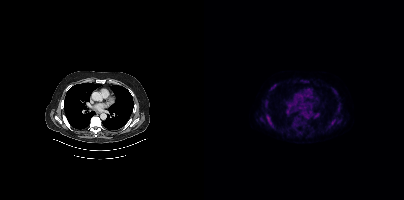
Coordinates are pixels of the whole 404×200 image, on the PET (right) panel. PSMA-avid tumor lesion bounding boxes:
| # | x0 | y0 | x1 | y1 |
|---|---|---|---|---|
| 1 | 266 | 114 | 272 | 125 |
| 2 | 292 | 120 | 301 | 128 |
| 3 | 270 | 84 | 276 | 89 |
| 4 | 330 | 118 | 336 | 124 |
| 5 | 264 | 100 | 268 | 106 |
Small PSMA-avid foci (2 to 4 PET voxels across) near (center x, center y): (339, 106); (304, 80); (333, 89).
Paired axial CT (left) and PSMA PET (right), 18F-PSMA tracer. Acquired on Siemens Biograph mCT Flow 20. PET matrix 200×200, 4.1 mm in-plane voxel size.